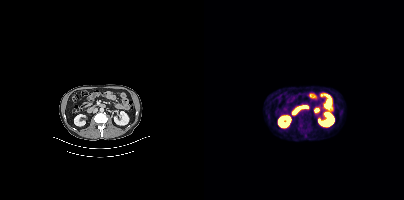
- Paired axial CT (left) and PSMA PET (right), [18F]PSMA-1007 tracer
- PET matrix 200×200, 4.1 mm in-plane voxel size
Findings: Coordinates are pixels of the whole 404×200 image, on the PET (right) panel. (showing 1 of 2 foci) PSMA-avid tumor lesion bounding box (x0,y0,x1,y1): [301,117,309,126].